modality: PSMA PET/CT | tracer: [18F]PSMA-1007 | view: axial
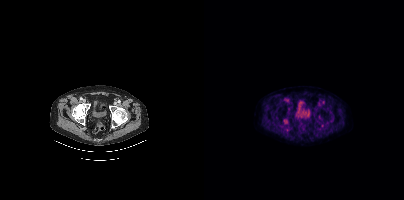
No tumor lesions annotated on this slice.